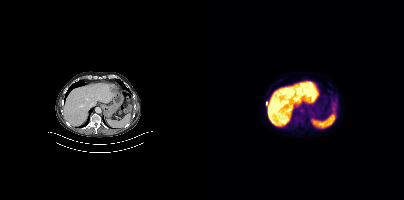
modality: PSMA PET/CT | tracer: 18F | view: axial | PET matrix: 200×200
Coordinates are pixels of the whole 404×200 image, on the PET (right) panel. Small PSMA-avid focus (2 to 4 PET voxels across) near (center x, center y): (266, 103).